Left: CT. Right: PSMA PET, same axial level, [18F]PSMA-1007 tracer. PET matrix 168×168, 4.1 mm in-plane voxel size.
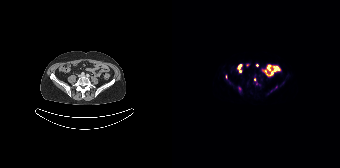
Coordinates are pixels of the whole 340×168 image, on the PET (right) panel. (showing 2 of 4 foci) Small PSMA-avid foci (2 to 4 PET voxels across) near (center x, center y): (255, 79) / (256, 83).